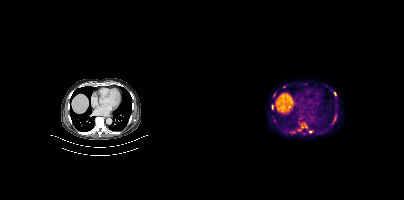
Findings: Coordinates are pixels of the whole 404×200 image, on the PET (right) panel. (showing 5 of 8 foci) PSMA-avid tumor lesion bounding boxes (x0,y0,x1,y1): [301,124,307,128]; [272,105,273,109]. Small PSMA-avid foci (2 to 4 PET voxels across) near (center x, center y): (335, 93); (310, 131); (274, 94).
- Two-panel axial: CT | PSMA PET, 18F tracer
- slice position z = -568 mm